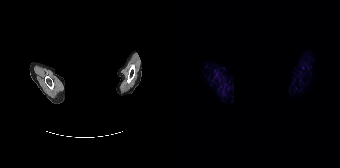
This slice has no annotated PSMA-avid lesion. Face de-identified by blanking a block of the head. Two-panel axial: CT | PSMA PET, [68Ga]Ga-PSMA-11 tracer. Slice position z = 90 mm. PET matrix 168×168, 4.1 mm in-plane voxel size.